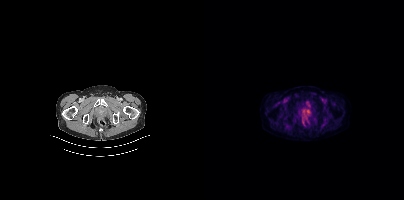
{"image_size":[404,200],"boxes_on":"pet_panel","coord_format":"x0,y0,x1,y1","lesion_bboxes":[[305,110,309,113]],"modality":"PSMA PET/CT","view":"axial","tracer":"18F"}